Left: CT. Right: PSMA PET, same axial level, 18F-PSMA tracer. Acquired on Siemens Biograph mCT Flow 20. PET matrix 200×200, 4.1 mm in-plane voxel size.
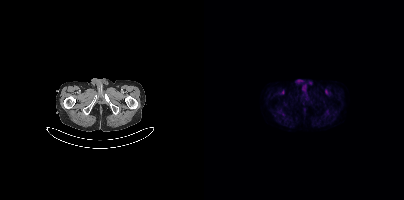
This slice has no annotated PSMA-avid lesion.